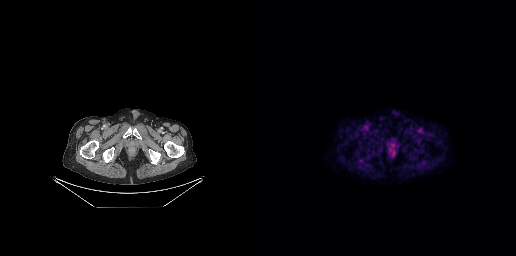
This slice has no annotated PSMA-avid lesion.